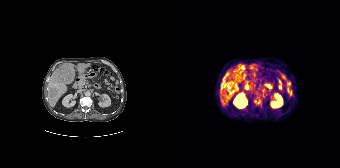
Paired axial CT (left) and PSMA PET (right), 68Ga tracer. Acquired on Siemens Biograph 64-4R TruePoint. Slice 109 of 195. PET matrix 168×168, 4.1 mm in-plane voxel size. Coordinates are pixels of the whole 340×168 image, on the PET (right) panel. (showing 4 of 6 foci) PSMA-avid tumor lesion bounding boxes (x1, y1, x2, y2): x1=239 y1=65 x2=244 y2=69 / x1=254 y1=100 x2=260 y2=103 / x1=244 y1=74 x2=245 y2=78. Small PSMA-avid focus (2 to 4 PET voxels across) near (center x, center y): (241, 72).